Two-panel axial: CT | PSMA PET, [18F]PSMA-1007 tracer. Slice 348 of 429.
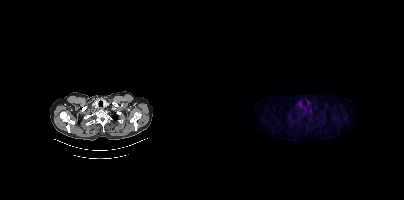
Coordinates are pixels of the whole 404×200 image, on the PET (right) panel. Small PSMA-avid focus (2 to 4 PET voxels across) near (center x, center y): (344, 119).